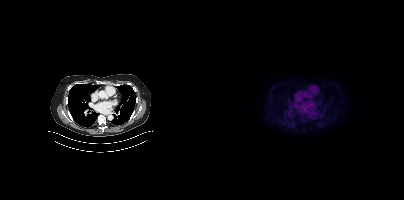
No PSMA-avid tumor lesions on this slice.